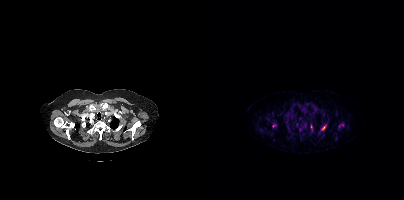
Coordinates are pixels of the whole 404×200 image, on the PET (right) panel. (showing 3 of 8 foci) PSMA-avid tumor lesion bounding boxes (x0,y0,x1,y1): [320,124,326,130], [339,124,343,127]. Small PSMA-avid focus (2 to 4 PET voxels across) near (center x, center y): (311, 126).